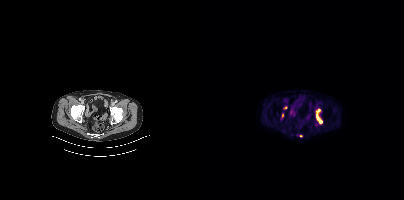
Coordinates are pixels of the whole 404×200 image, on the PET (right) panel. PSMA-avid tumor lesion bounding boxes (partial; 1 more focus not listed):
| # | x0 | y0 | x1 | y1 |
|---|---|---|---|---|
| 1 | 316 | 109 | 322 | 123 |
Small PSMA-avid foci (2 to 4 PET voxels across) near (center x, center y): (282, 115); (301, 135).
Paired axial CT (left) and PSMA PET (right), 18F tracer. PET matrix 200×200, 4.1 mm in-plane voxel size.